- Paired axial CT (left) and PSMA PET (right), 18F tracer
- acquired on Siemens Biograph mCT Flow 20
- PET matrix 200×200, 4.1 mm in-plane voxel size
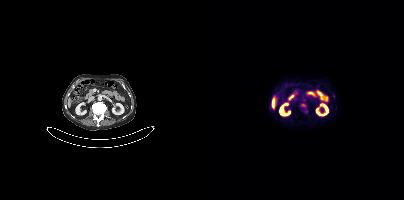
Findings: Coordinates are pixels of the whole 404×200 image, on the PET (right) panel. PSMA-avid tumor lesion bounding box (x0, y0)-(x1, y1): (301, 104)-(305, 107). Small PSMA-avid focus (2 to 4 PET voxels across) near (center x, center y): (333, 95).